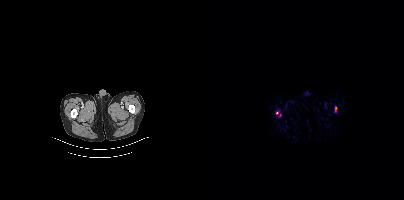
{"modality":"PSMA PET/CT","view":"axial","tracer":"18F","image_size":[404,200],"boxes_on":"pet_panel","coord_format":"x0,y0,x1,y1","lesion_bboxes":[],"small_foci_centers":[[335,107],[276,112]]}